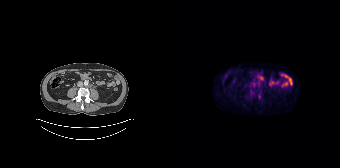
Coordinates are pixels of the whole 340×168 image, on the PET (right) panel. PSMA-avid tumor lesion bounding box (x0,y0,x1,y1): [258,93,260,98]. Left: CT. Right: PSMA PET, same axial level, [18F]PSMA-1007 tracer.